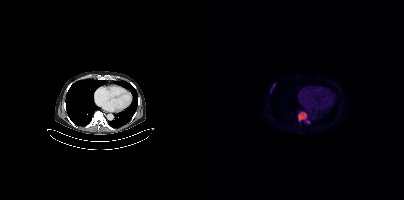
Left: CT. Right: PSMA PET, same axial level, 18F tracer. Slice position z = 174 mm.
Coordinates are pixels of the whole 404×200 image, on the PET (right) panel. PSMA-avid tumor lesion bounding boxes (partial; 1 more focus not listed):
| # | x0 | y0 | x1 | y1 |
|---|---|---|---|---|
| 1 | 298 | 112 | 309 | 123 |
| 2 | 271 | 83 | 275 | 90 |